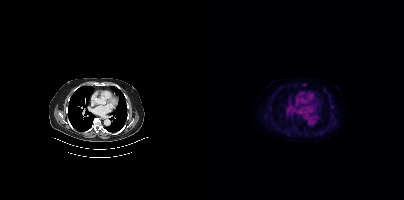
- Paired axial CT (left) and PSMA PET (right), [18F]PSMA-1007 tracer
- slice position z = -386 mm
Findings: Coordinates are pixels of the whole 404×200 image, on the PET (right) panel. Small PSMA-avid focus (2 to 4 PET voxels across) near (center x, center y): (304, 84).